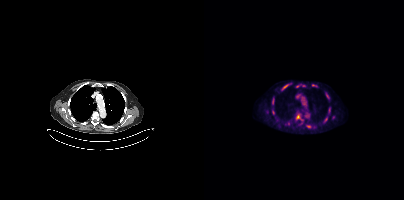
Left: CT. Right: PSMA PET, same axial level, 18F tracer. PET matrix 200×200, 4.1 mm in-plane voxel size.
Coordinates are pixels of the whole 404×200 image, on the PET (right) panel. PSMA-avid tumor lesion bounding boxes (partial; 3 more foci not listed):
| # | x0 | y0 | x1 | y1 |
|---|---|---|---|---|
| 1 | 282 | 84 | 288 | 90 |
| 2 | 272 | 100 | 274 | 104 |
| 3 | 306 | 125 | 310 | 127 |
| 4 | 312 | 84 | 316 | 86 |
Small PSMA-avid foci (2 to 4 PET voxels across) near (center x, center y): (297, 116); (273, 111); (288, 123); (303, 85); (325, 119).